Two-panel axial: CT | PSMA PET, 68Ga-PSMA tracer. PET matrix 256×256, 2.7 mm in-plane voxel size.
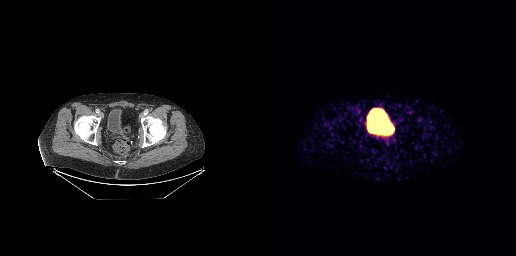
No tumor lesions annotated on this slice.